Technique: Two-panel axial: CT | PSMA PET, 18F tracer.
Note: A rectangular block over the head has been blanked out for de-identification.
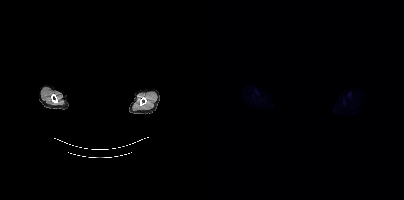
Findings: No tumor lesions annotated on this slice.